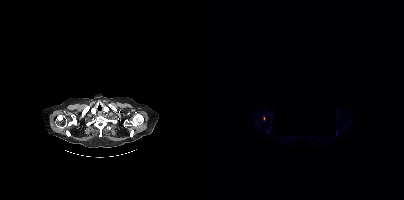
- Paired axial CT (left) and PSMA PET (right), 18F-PSMA tracer
- acquired on Siemens Biograph mCT Flow 20
- slice 338 of 389
- PET matrix 200×200, 4.1 mm in-plane voxel size
- a rectangular privacy mask was applied before release
Findings: Coordinates are pixels of the whole 404×200 image, on the PET (right) panel. Small PSMA-avid focus (2 to 4 PET voxels across) near (center x, center y): (263, 118).